modality: PSMA PET/CT | tracer: [18F]PSMA-1007 | view: axial
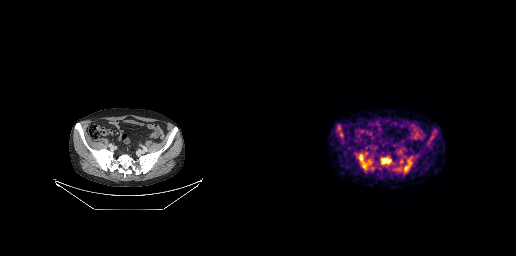
Coordinates are pixels of the whole 516×256 image, on the PET (right) panel. (showing 4 of 5 foci) PSMA-avid tumor lesion bounding boxes (x1, y1, x2, y2): x1=358 y1=154 x2=370 y2=169 | x1=403 y1=158 x2=412 y2=172 | x1=381 y1=160 x2=390 y2=164 | x1=337 y1=125 x2=342 y2=133.